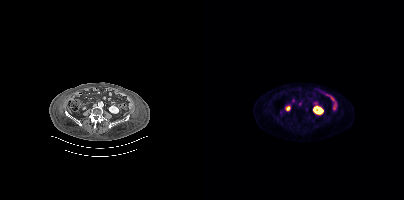
This slice has no annotated PSMA-avid lesion.